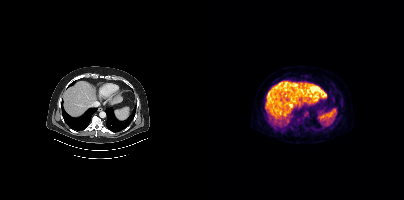
modality: PSMA PET/CT | tracer: 18F | view: axial
This slice has no annotated PSMA-avid lesion.